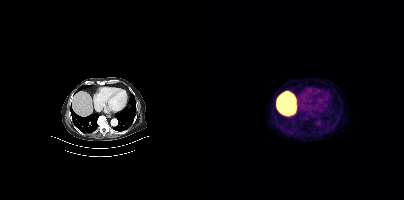
- Two-panel axial: CT | PSMA PET, 18F tracer
- acquired on Siemens Biograph mCT Flow 20
Findings: This slice has no annotated PSMA-avid lesion.